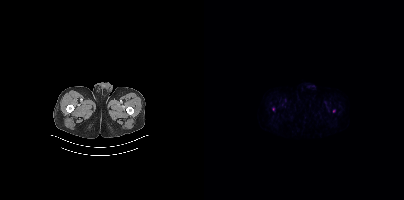
Findings: Only PSMA-avid lesion pieces thinner than 2 PET voxels on this slice (not listed).
Technique: Two-panel axial: CT | PSMA PET, [18F]PSMA-1007 tracer. acquired on Siemens Biograph mCT Flow 20.